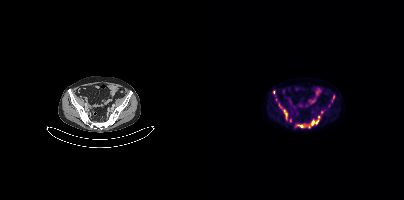
Two-panel axial: CT | PSMA PET, 18F-PSMA tracer. Slice 112 of 415. PET matrix 200×200, 4.1 mm in-plane voxel size. Coordinates are pixels of the whole 404×200 image, on the PET (right) panel. (showing 6 of 9 foci) PSMA-avid tumor lesion bounding boxes (x0,y0,x1,y1): [308,116,319,127], [283,109,287,119], [297,124,306,127], [332,95,334,101], [273,90,275,94], [279,104,281,108].